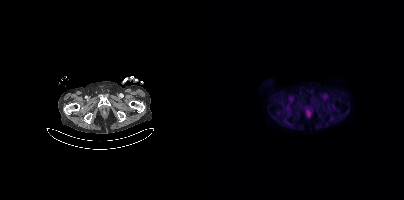
No tumor lesions annotated on this slice.